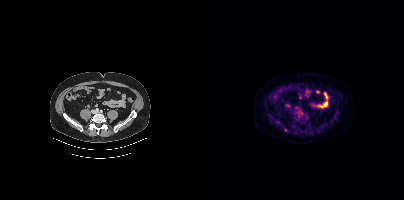
Coordinates are pixels of the whole 404×200 image, on the PET (right) panel. Small PSMA-avid focus (2 to 4 PET voxels across) near (center x, center y): (285, 130).